Left: CT. Right: PSMA PET, same axial level, 18F tracer. Acquired on Siemens Biograph mCT Flow 20.
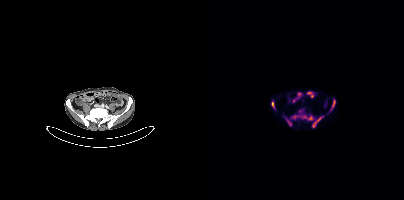
Coordinates are pixels of the whole 404×200 image, on the PET (right) panel. PSMA-avid tumor lesion bounding boxes:
| # | x0 | y0 | x1 | y1 |
|---|---|---|---|---|
| 1 | 291 | 115 | 313 | 120 |
| 2 | 312 | 116 | 323 | 127 |
| 3 | 330 | 99 | 335 | 111 |
| 4 | 285 | 117 | 292 | 126 |
| 5 | 271 | 101 | 275 | 109 |
Small PSMA-avid focus (2 to 4 PET voxels across) near (center x, center y): (299, 111).